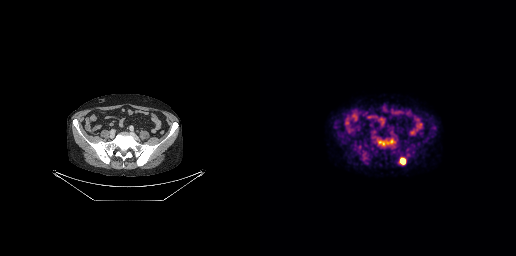
Findings: Coordinates are pixels of the whole 516×256 image, on the PET (right) panel. PSMA-avid tumor lesion bounding box (x1, y1, x2, y2): x1=400 y1=158 x2=405 y2=164.
- Paired axial CT (left) and PSMA PET (right), [18F]PSMA-1007 tracer
- acquired on GE Discovery 690
- slice 112 of 299